Left: CT. Right: PSMA PET, same axial level, 68Ga tracer. Acquired on GE Discovery 690.
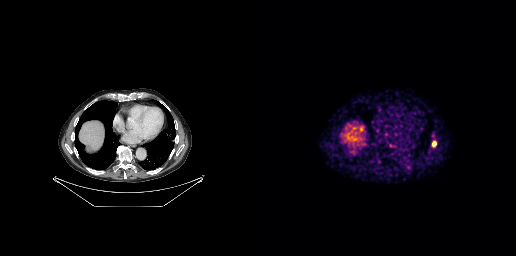
Coordinates are pixels of the whole 516×256 image, on the PET (right) panel. PSMA-avid tumor lesion bounding boxes:
| # | x0 | y0 | x1 | y1 |
|---|---|---|---|---|
| 1 | 432 | 141 | 436 | 146 |
Small PSMA-avid focus (2 to 4 PET voxels across) near (center x, center y): (433, 134).